- Paired axial CT (left) and PSMA PET (right), 18F tracer
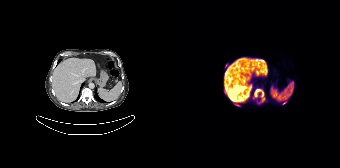
Findings: Coordinates are pixels of the whole 340×168 image, on the PET (right) panel. PSMA-avid tumor lesion bounding box (x1, y1, x2, y2): x1=252 y1=88 x2=265 y2=104. Small PSMA-avid focus (2 to 4 PET voxels across) near (center x, center y): (225, 66).